Left: CT. Right: PSMA PET, same axial level, [18F]PSMA-1007 tracer. Slice 322 of 397.
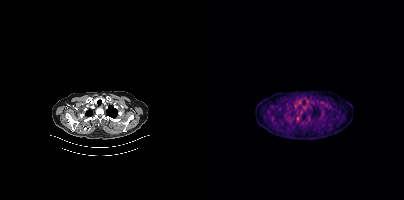
No PSMA-avid tumor lesions on this slice.